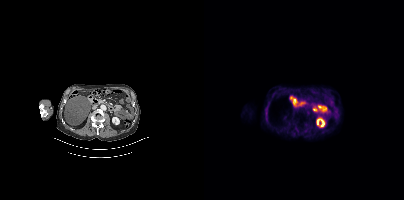
- Two-panel axial: CT | PSMA PET, 18F-PSMA tracer
- slice 187 of 411
- PET matrix 200×200, 4.1 mm in-plane voxel size
Findings: Negative for PSMA-avid disease on this slice.